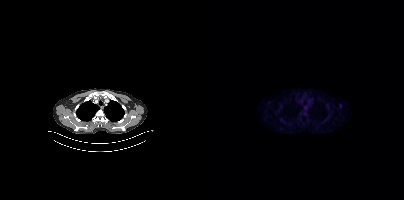
{"modality":"PSMA PET/CT","view":"axial","tracer":"18F-PSMA","image_size":[404,200],"boxes_on":"pet_panel","coord_format":"x0,y0,x1,y1","psma_avid_lesions":false}